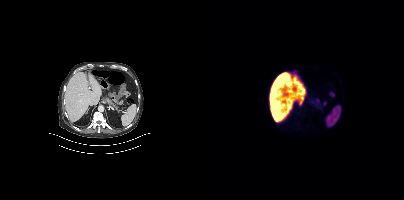
{"modality":"PSMA PET/CT","view":"axial","tracer":"18F","image_size":[404,200],"boxes_on":"pet_panel","coord_format":"x0,y0,x1,y1","psma_avid_lesions":false}